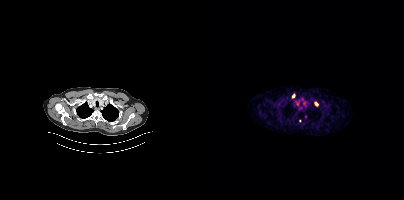
- Two-panel axial: CT | PSMA PET, [68Ga]Ga-PSMA-11 tracer
- PET matrix 200×200, 4.1 mm in-plane voxel size
Findings: Coordinates are pixels of the whole 404×200 image, on the PET (right) panel. (showing 1 of 3 foci) Small PSMA-avid focus (2 to 4 PET voxels across) near (center x, center y): (316, 104).